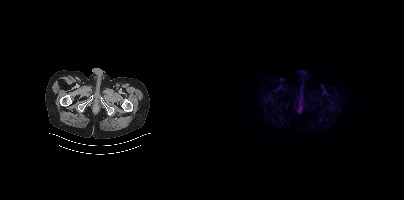
No tumor lesions annotated on this slice.